Left: CT. Right: PSMA PET, same axial level, 18F tracer. PET matrix 200×200, 4.1 mm in-plane voxel size.
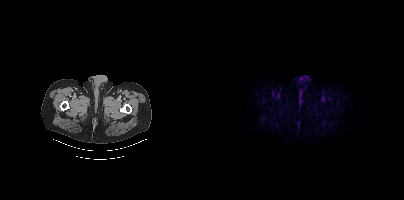
Negative for PSMA-avid disease on this slice.